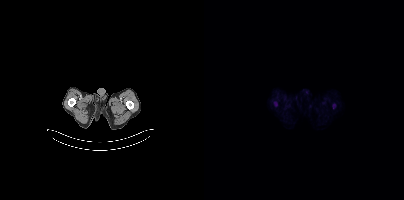
Two-panel axial: CT | PSMA PET, 18F tracer. PET matrix 200×200, 4.1 mm in-plane voxel size. No tumor lesions annotated on this slice.